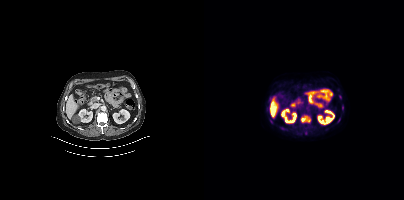
Coordinates are pixels of the whole 404×200 image, on the PET (right) panel. (showing 5 of 7 foci) PSMA-avid tumor lesion bounding box (x1, y1, x2, y2): x1=301 y1=115 x2=310 y2=122. Small PSMA-avid foci (2 to 4 PET voxels across) near (center x, center y): (342, 107); (281, 127); (338, 120); (270, 120).